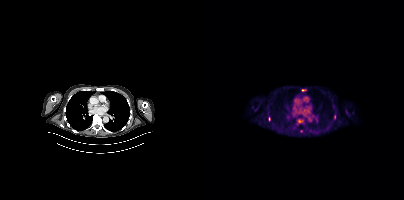
Coordinates are pixels of the whole 404×200 image, on the PET (right) panel. (showing 2 of 3 foci) Small PSMA-avid foci (2 to 4 PET voxels across) near (center x, center y): (303, 90); (269, 118). Two-panel axial: CT | PSMA PET, 18F tracer. PET matrix 200×200, 4.1 mm in-plane voxel size.